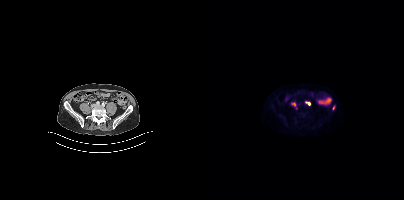
Coordinates are pixels of the whole 404×200 image, on the PET (right) panel. PSMA-avid tumor lesion bounding boxes:
| # | x0 | y0 | x1 | y1 |
|---|---|---|---|---|
| 1 | 305 | 101 | 310 | 105 |
Small PSMA-avid foci (2 to 4 PET voxels across) near (center x, center y): (294, 104); (333, 108).
Left: CT. Right: PSMA PET, same axial level, 18F tracer.